Two-panel axial: CT | PSMA PET, 18F-PSMA tracer. Slice 263 of 409.
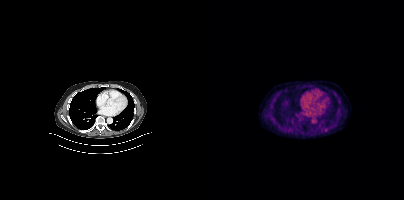
Coordinates are pixels of the whole 404×200 image, on the PET (right) panel. Small PSMA-avid focus (2 to 4 PET voxels across) near (center x, center y): (326, 130).